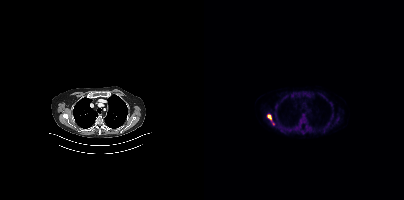
Coordinates are pixels of the whole 404×200 image, on the PET (right) panel. PSMA-avid tumor lesion bounding boxes:
| # | x0 | y0 | x1 | y1 |
|---|---|---|---|---|
| 1 | 268 | 115 | 273 | 124 |
Paired axial CT (left) and PSMA PET (right), 18F tracer. Acquired on Siemens Biograph mCT Flow 20. PET matrix 200×200, 4.1 mm in-plane voxel size.